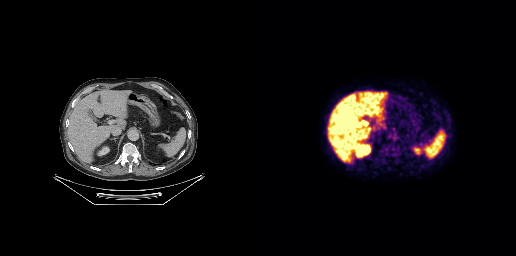
No tumor lesions annotated on this slice. Paired axial CT (left) and PSMA PET (right), 18F-PSMA tracer. Slice 154 of 263.